modality: PSMA PET/CT | tracer: [18F]PSMA-1007 | view: axial
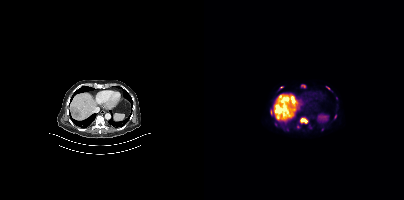
Coordinates are pixels of the whole 404×200 image, on the PET (right) panel. (showing 3 of 5 foci) PSMA-avid tumor lesion bounding boxes (x0,y0,x1,y1): [301,118,307,122]; [270,109,272,114]. Small PSMA-avid focus (2 to 4 PET voxels across) near (center x, center y): (328, 88).